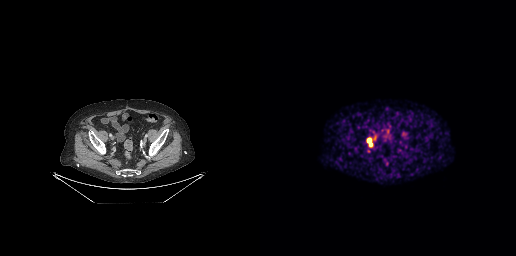
Two-panel axial: CT | PSMA PET, 68Ga-PSMA tracer. Slice position z = -739 mm. Coordinates are pixels of the whole 516×256 image, on the PET (right) panel. Small PSMA-avid foci (2 to 4 PET voxels across) near (center x, center y): (369, 140) | (370, 144).